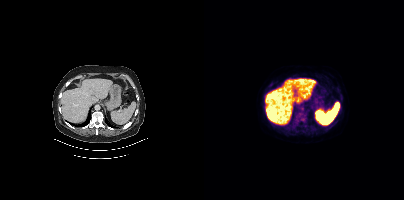
Two-panel axial: CT | PSMA PET, 18F tracer. Acquired on Siemens Biograph mCT Flow 20. PET matrix 200×200, 4.1 mm in-plane voxel size.
Coordinates are pixels of the whole 404×200 image, on the PET (right) panel. PSMA-avid tumor lesion bounding boxes:
| # | x0 | y0 | x1 | y1 |
|---|---|---|---|---|
| 1 | 293 | 111 | 305 | 126 |
| 2 | 303 | 120 | 307 | 124 |
Small PSMA-avid focus (2 to 4 PET voxels across) near (center x, center y): (340, 97).